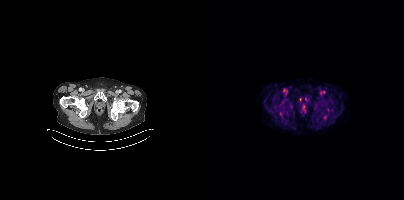
Only PSMA-avid lesion pieces thinner than 2 PET voxels on this slice (not listed).